modality: PSMA PET/CT | tracer: [18F]PSMA-1007 | view: axial
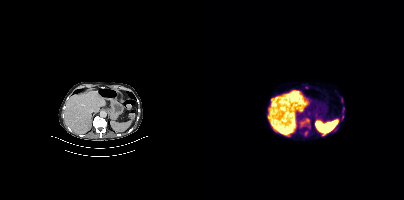
Coordinates are pixels of the whole 404×200 image, on the PET (right) panel. (showing 2 of 4 foci) PSMA-avid tumor lesion bounding box (x0, y0)-(x1, y1): (301, 119)-(309, 125). Small PSMA-avid focus (2 to 4 PET voxels across) near (center x, center y): (343, 109).